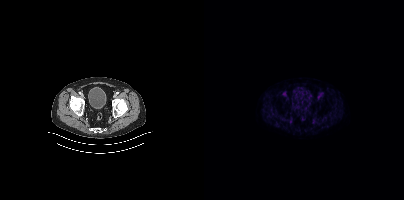
Negative for PSMA-avid disease on this slice.